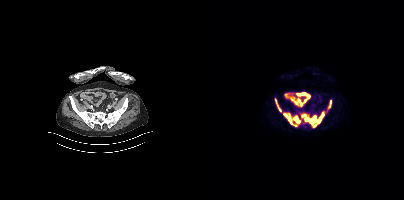
{"modality":"PSMA PET/CT","view":"axial","tracer":"18F","image_size":[404,200],"boxes_on":"pet_panel","coord_format":"x0,y0,x1,y1","lesion_bboxes":[[301,111,324,124],[284,113,292,124],[293,116,300,123],[276,100,281,112],[329,100,331,107]],"small_foci_centers":[[314,126],[295,125]]}